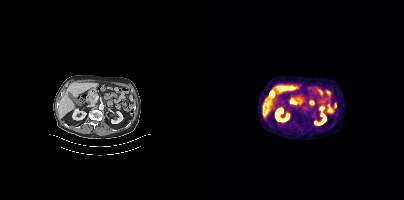
This slice has no annotated PSMA-avid lesion.